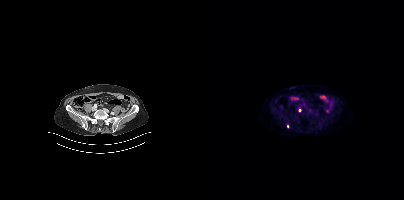
- Two-panel axial: CT | PSMA PET, [18F]PSMA-1007 tracer
- acquired on Siemens Biograph mCT Flow 20
- PET matrix 200×200, 4.1 mm in-plane voxel size
Findings: Coordinates are pixels of the whole 404×200 image, on the PET (right) panel. Small PSMA-avid foci (2 to 4 PET voxels across) near (center x, center y): (287, 126); (299, 110).